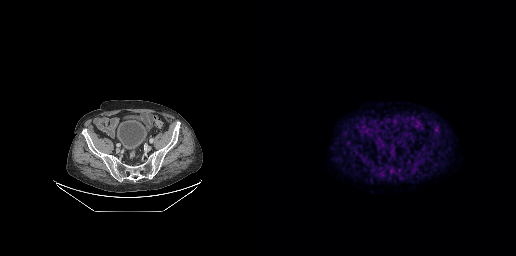
This slice has no annotated PSMA-avid lesion.